Technique: Paired axial CT (left) and PSMA PET (right), 18F-PSMA tracer. acquired on Siemens Biograph mCT Flow 20.
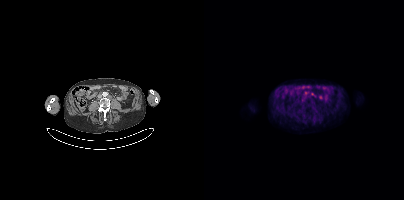
Findings: Coordinates are pixels of the whole 404×200 image, on the PET (right) panel. Small PSMA-avid foci (2 to 4 PET voxels across) near (center x, center y): (305, 93) | (302, 98) | (312, 93).